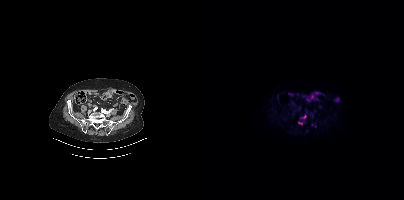
Coordinates are pixels of the whole 404×200 image, on the PET (right) panel. (showing 2 of 4 foci) PSMA-avid tumor lesion bounding boxes (x0, y0)-(x1, y1): (301, 115)-(306, 119) / (298, 122)-(302, 124).